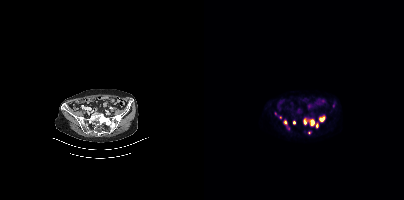
Findings: Coordinates are pixels of the whole 404×200 image, on the PET (right) panel. (showing 10 of 12 foci) PSMA-avid tumor lesion bounding boxes (x0,y0,x1,y1): [319,116,324,121]; [303,118,306,124]; [311,120,314,124]; [284,121,287,125]. Small PSMA-avid foci (2 to 4 PET voxels across) near (center x, center y): (294, 122); (317, 124); (288, 128); (309, 132); (275, 113); (309, 120).
- Left: CT. Right: PSMA PET, same axial level, 68Ga-PSMA tracer
- slice 104 of 409
- PET matrix 200×200, 4.1 mm in-plane voxel size